- facial anatomy redacted by setting a rectangular region of the head to black
- Paired axial CT (left) and PSMA PET (right), 18F tracer
- PET matrix 200×200, 4.1 mm in-plane voxel size
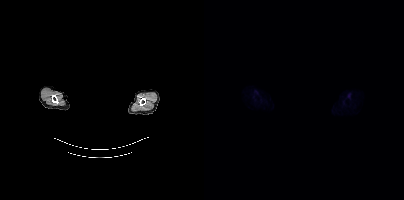
Findings: This slice has no annotated PSMA-avid lesion.